Two-panel axial: CT | PSMA PET, [68Ga]Ga-PSMA-11 tracer. Acquired on GE Discovery 690. Slice position z = -755 mm. PET matrix 256×256, 2.7 mm in-plane voxel size.
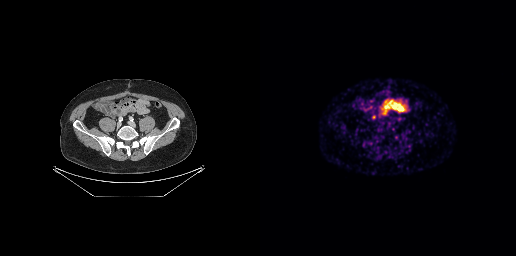
Coordinates are pixels of the whole 516×256 image, on the PET (right) panel. Small PSMA-avid focus (2 to 4 PET voxels across) near (center x, center y): (373, 117).